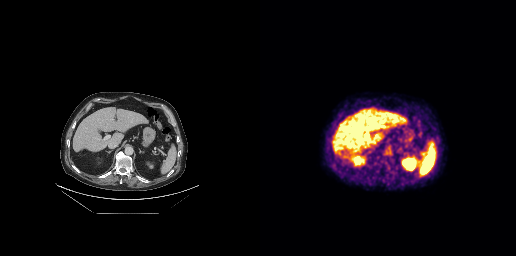
Paired axial CT (left) and PSMA PET (right), [18F]PSMA-1007 tracer. This slice has no annotated PSMA-avid lesion.